Paired axial CT (left) and PSMA PET (right), 68Ga tracer. Acquired on GE Discovery 690. Slice position z = -839 mm. PET matrix 256×256, 2.7 mm in-plane voxel size.
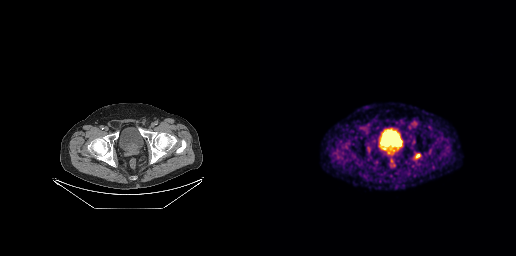
Coordinates are pixels of the whole 516×256 image, on the PET (right) panel. Small PSMA-avid focus (2 to 4 PET voxels across) near (center x, center y): (418, 155).